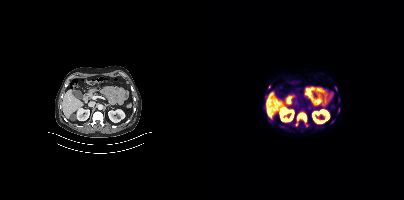
Coordinates are pixels of the whole 404×200 image, on the PET (right) panel. (showing 4 of 7 foci) PSMA-avid tumor lesion bounding box (x1, y1, x2, y2): x1=297 y1=113 x2=306 y2=122. Small PSMA-avid foci (2 to 4 PET voxels across) near (center x, center y): (333, 121); (296, 124); (269, 86).